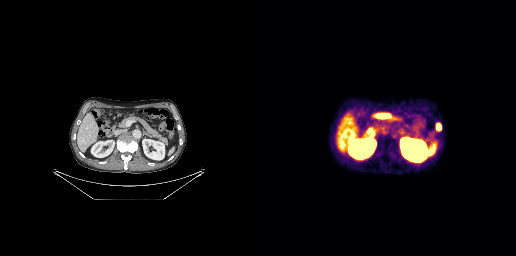
Coordinates are pixels of the whole 516×256 image, on the PET (right) panel. PSMA-avid tumor lesion bounding box (x1, y1, x2, y2): x1=436 y1=123 x2=441 y2=130.
modality: PSMA PET/CT | tracer: 68Ga-PSMA | view: axial